Technique: Paired axial CT (left) and PSMA PET (right), 68Ga-PSMA tracer. acquired on Siemens Biograph 64-4R TruePoint. PET matrix 168×168, 4.1 mm in-plane voxel size.
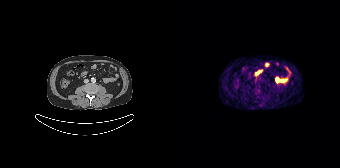
Findings: This slice has no annotated PSMA-avid lesion.